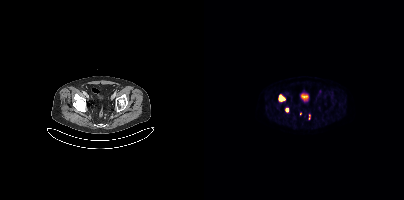
Paired axial CT (left) and PSMA PET (right), [18F]PSMA-1007 tracer. PET matrix 200×200, 4.1 mm in-plane voxel size.
Coordinates are pixels of the whole 404×200 image, on the PET (right) panel. PSMA-avid tumor lesion bounding boxes:
| # | x0 | y0 | x1 | y1 |
|---|---|---|---|---|
| 1 | 279 | 95 | 284 | 100 |
Small PSMA-avid focus (2 to 4 PET voxels across) near (center x, center y): (287, 110).